modality: PSMA PET/CT | tracer: 18F-PSMA | view: axial | PET matrix: 200×200
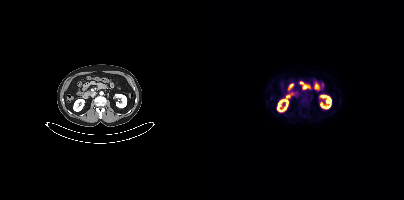
This slice has no annotated PSMA-avid lesion.